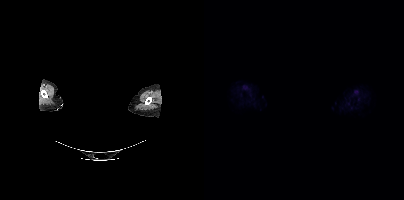
Findings: No tumor lesions annotated on this slice.
- any black rectangle over the head is a privacy mask, not anatomy
- Left: CT. Right: PSMA PET, same axial level, 18F tracer
- slice position z = -809 mm
- PET matrix 200×200, 4.1 mm in-plane voxel size